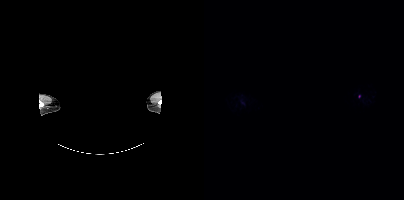
modality: PSMA PET/CT | tracer: 18F | view: axial | PET matrix: 200×200 | de-identification: face masked with black rectangle
Coordinates are pixels of the whole 404×200 image, on the PET (right) panel. Small PSMA-avid foci (2 to 4 PET voxels across) near (center x, center y): (242, 102) | (359, 96).